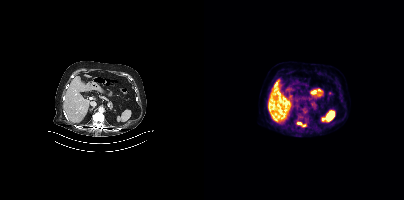
{"image_size":[404,200],"boxes_on":"pet_panel","coord_format":"x0,y0,x1,y1","lesion_bboxes":[[297,122,306,127]],"modality":"PSMA PET/CT","view":"axial","tracer":"18F"}